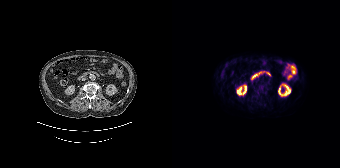
{"image_size":[340,168],"boxes_on":"pet_panel","coord_format":"x0,y0,x1,y1","psma_avid_lesions":false,"modality":"PSMA PET/CT","view":"axial","tracer":"[18F]PSMA-1007"}